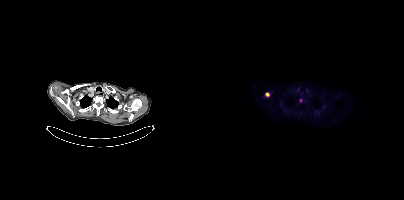
Coordinates are pixels of the whole 404×200 image, on the PET (right) panel. PSMA-avid tumor lesion bounding box (x0,y0,x1,y1): [265,92,269,96]. Small PSMA-avid focus (2 to 4 PET voxels across) near (center x, center y): (300, 100).